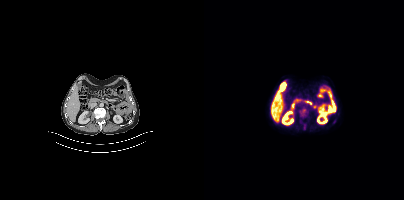
- Two-panel axial: CT | PSMA PET, [18F]PSMA-1007 tracer
- slice position z = -518 mm
- PET matrix 200×200, 4.1 mm in-plane voxel size
Findings: Coordinates are pixels of the whole 404×200 image, on the PET (right) panel. Small PSMA-avid focus (2 to 4 PET voxels across) near (center x, center y): (304, 111).